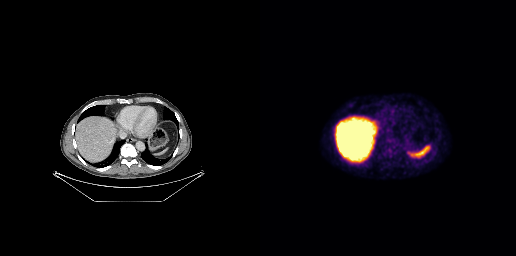
Coordinates are pixels of the whole 516×256 image, on the PET (right) panel. Small PSMA-avid focus (2 to 4 PET voxels across) near (center x, center y): (389, 150).